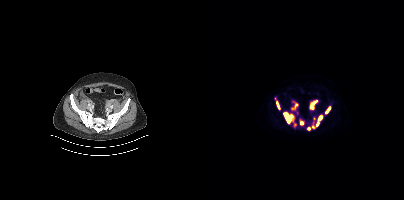
Findings: Coordinates are pixels of the whole 404×200 image, on the PET (right) panel. (showing 8 of 11 foci) PSMA-avid tumor lesion bounding boxes (x1, y1, x2, y2): x1=283 y1=112 x2=294 y2=123; x1=312 y1=115 x2=322 y2=128; x1=310 y1=100 x2=317 y2=109; x1=325 y1=106 x2=330 y2=113; x1=276 y1=101 x2=280 y2=109; x1=292 y1=103 x2=297 y2=109; x1=300 y1=120 x2=303 y2=125. Small PSMA-avid focus (2 to 4 PET voxels across) near (center x, center y): (308, 128).
- Two-panel axial: CT | PSMA PET, 18F-PSMA tracer
- slice position z = -1517 mm
- PET matrix 200×200, 4.1 mm in-plane voxel size